- face de-identified by blanking a block of the head
- Paired axial CT (left) and PSMA PET (right), 18F-PSMA tracer
- slice position z = -530 mm
- PET matrix 168×168, 4.1 mm in-plane voxel size
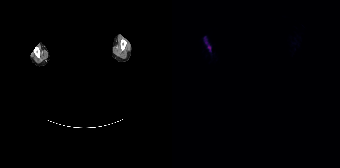
Findings: Coordinates are pixels of the whole 340×168 image, on the PET (right) panel. Small PSMA-avid focus (2 to 4 PET voxels across) near (center x, center y): (209, 47).